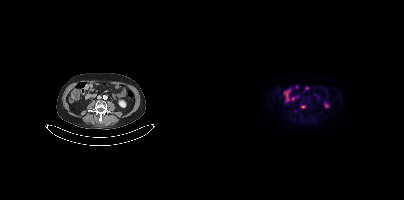
{"modality":"PSMA PET/CT","view":"axial","tracer":"[18F]PSMA-1007","image_size":[404,200],"boxes_on":"pet_panel","coord_format":"x0,y0,x1,y1","lesion_bboxes":[[301,105,305,108]]}